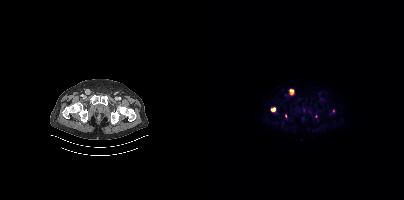
- Two-panel axial: CT | PSMA PET, [18F]PSMA-1007 tracer
- slice 73 of 444
Findings: Coordinates are pixels of the whole 404×200 image, on the PET (right) panel. (showing 4 of 5 foci) PSMA-avid tumor lesion bounding boxes (x1, y1, x2, y2): x1=289 y1=89 x2=294 y2=95 / x1=271 y1=107 x2=275 y2=111. Small PSMA-avid foci (2 to 4 PET voxels across) near (center x, center y): (285, 116) / (333, 110).